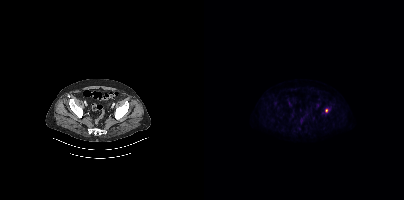
Coordinates are pixels of the whole 404×200 image, on the PET (right) panel. Small PSMA-avid focus (2 to 4 PET voxels across) near (center x, center y): (326, 110).
modality: PSMA PET/CT | tracer: [18F]PSMA-1007 | view: axial | PET matrix: 200×200